modality: PSMA PET/CT | tracer: 18F-PSMA | view: axial
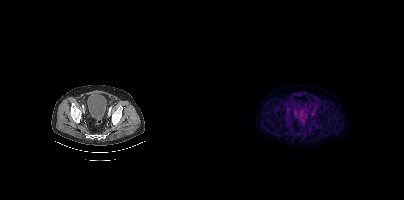
No PSMA-avid tumor lesions on this slice.